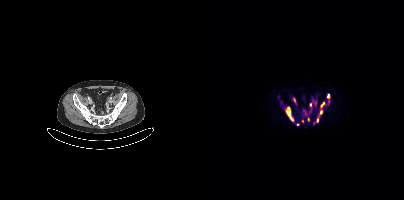
Findings: Coordinates are pixels of the whole 404×200 image, on the PET (right) panel. (showing 11 of 12 foci) PSMA-avid tumor lesion bounding boxes (x0,y0,x1,y1): [286,111,294,122], [310,100,316,106], [320,110,322,114], [321,102,324,107], [307,117,309,121], [293,98,295,102]. Small PSMA-avid foci (2 to 4 PET voxels across) near (center x, center y): (328, 95), (297, 124), (317, 121), (288, 108), (302, 121).
Technique: Two-panel axial: CT | PSMA PET, 18F tracer. acquired on Siemens Biograph mCT Flow 20. slice 93 of 407.